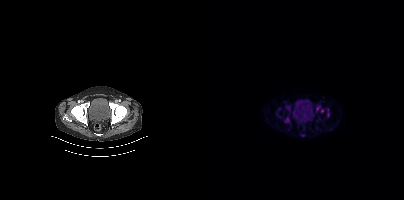
Coordinates are pixels of the whole 404×200 image, on the PET (right) panel. PSMA-avid tumor lesion bounding boxes (x1, y1, x2, y2): x1=316 y1=105 x2=320 y2=112; x1=285 y1=117 x2=289 y2=122; x1=327 y1=108 x2=329 y2=117; x1=286 y1=106 x2=290 y2=111. Small PSMA-avid focus (2 to 4 PET voxels across) near (center x, center y): (322, 110). Paired axial CT (left) and PSMA PET (right), 18F-PSMA tracer. Acquired on Siemens Biograph mCT Flow 20. Slice 87 of 427.